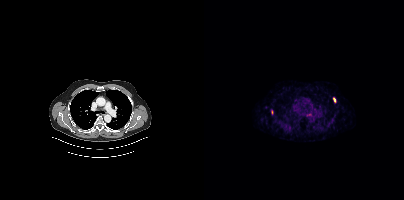
modality: PSMA PET/CT | tracer: 68Ga-PSMA | view: axial
Coordinates are pixels of the whole 404×200 image, on the PET (right) panel. (showing 1 of 2 foci) PSMA-avid tumor lesion bounding box (x0, y0)-(x1, y1): (333, 98)-(335, 102).